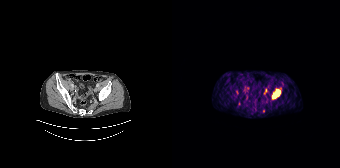
Coordinates are pixels of the whole 340×168 image, on the PET (right) panel. PSMA-avid tumor lesion bounding box (x0,y0,x1,y1): [273,89,280,97]. Small PSMA-avid foci (2 to 4 PET voxels across) near (center x, center y): (266, 90) (263, 110).